de-identification: rectangular block over head set to black | modality: PSMA PET/CT | tracer: 18F | view: axial | PET matrix: 200×200
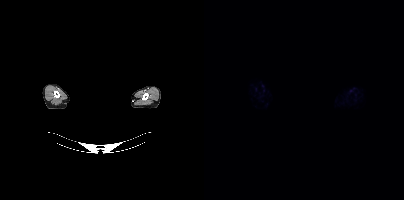
This slice has no annotated PSMA-avid lesion.